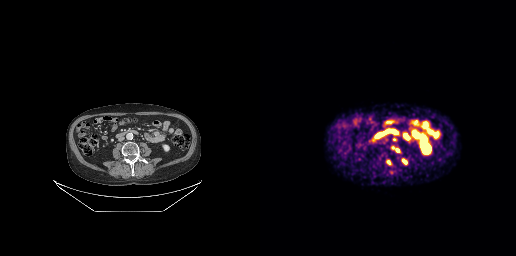
Findings: Coordinates are pixels of the whole 516×256 image, on the PET (right) panel. (showing 6 of 7 foci) PSMA-avid tumor lesion bounding boxes (x1, y1, x2, y2): x1=402 y1=158 x2=407 y2=164 | x1=386 y1=160 x2=391 y2=164. Small PSMA-avid foci (2 to 4 PET voxels across) near (center x, center y): (392, 172) | (393, 147) | (397, 150) | (394, 139).
Technique: Two-panel axial: CT | PSMA PET, 68Ga-PSMA tracer. acquired on GE Discovery 690. slice position z = -503 mm. PET matrix 256×256, 2.7 mm in-plane voxel size.